Left: CT. Right: PSMA PET, same axial level, 18F tracer. Acquired on Siemens Biograph mCT Flow 20.
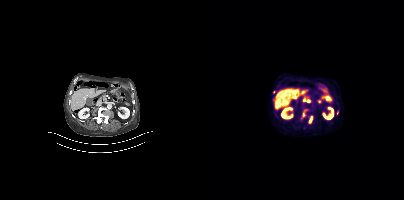
Coordinates are pixels of the whole 404×200 image, on the PET (right) panel. PSMA-avid tumor lesion bounding boxes (x0,y0,x1,y1): [308,116,313,123], [301,110,306,118]. Small PSMA-avid foci (2 to 4 PET voxels across) near (center x, center y): (275, 114), (274, 91), (275, 110).